Technique: Left: CT. Right: PSMA PET, same axial level, 68Ga-PSMA tracer. slice position z = -658 mm.
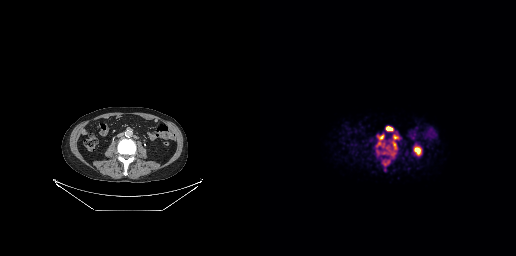
Findings: Coordinates are pixels of the whole 516×256 image, on the PET (right) panel. (showing 4 of 5 foci) PSMA-avid tumor lesion bounding boxes (x0,y0,x1,y1): [389,143,397,156] [377,134,384,141] [393,134,399,139] [387,127,393,130].